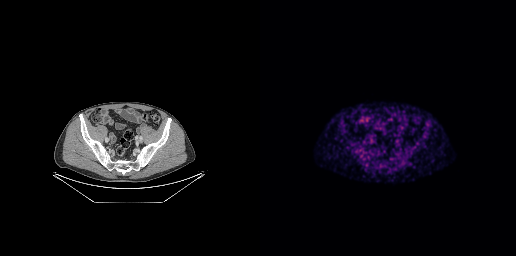
Findings: No PSMA-avid tumor lesions on this slice.
- Two-panel axial: CT | PSMA PET, 18F-PSMA tracer
- PET matrix 256×256, 2.7 mm in-plane voxel size